- Paired axial CT (left) and PSMA PET (right), 18F tracer
- acquired on GE Discovery 690
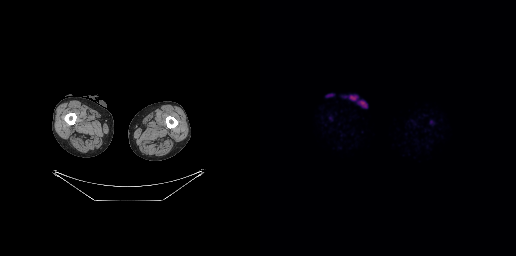
Findings: No PSMA-avid tumor lesions on this slice.